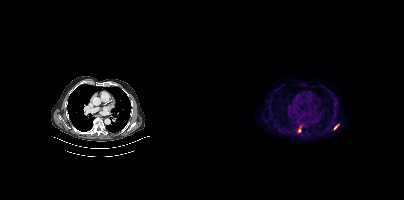
Coordinates are pixels of the whole 404×200 image, on the PET (right) panel. PSMA-avid tumor lesion bounding boxes (x0, y0)-(x1, y1): (334, 124)-(338, 129) | (298, 128)-(300, 132). Two-panel axial: CT | PSMA PET, [18F]PSMA-1007 tracer.